Technique: Left: CT. Right: PSMA PET, same axial level, 68Ga tracer. acquired on GE Discovery 690.
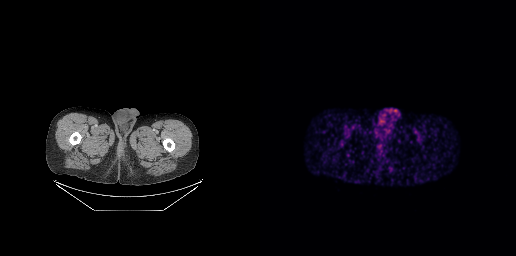
Findings: No PSMA-avid tumor lesions on this slice.